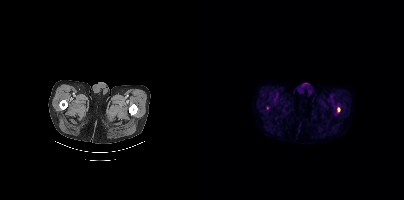
- Two-panel axial: CT | PSMA PET, 18F-PSMA tracer
- acquired on Siemens Biograph mCT Flow 20
- PET matrix 200×200, 4.1 mm in-plane voxel size
Findings: Coordinates are pixels of the whole 404×200 image, on the PET (right) panel. Small PSMA-avid foci (2 to 4 PET voxels across) near (center x, center y): (338, 109) | (267, 107).